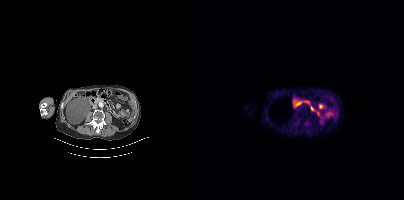
No tumor lesions annotated on this slice.
modality: PSMA PET/CT | tracer: 18F | view: axial